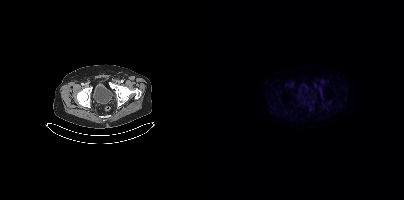
Paired axial CT (left) and PSMA PET (right), [18F]PSMA-1007 tracer. Acquired on Siemens Biograph mCT Flow 20. Slice 65 of 403. PET matrix 200×200, 4.1 mm in-plane voxel size. This slice has no annotated PSMA-avid lesion.